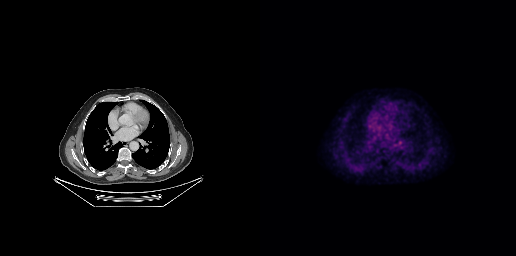
Paired axial CT (left) and PSMA PET (right), 18F tracer. Slice 174 of 263. PET matrix 256×256, 2.7 mm in-plane voxel size.
Coordinates are pixels of the whole 516×256 image, on the PET (right) panel. PSMA-avid tumor lesion bounding boxes:
| # | x0 | y0 | x1 | y1 |
|---|---|---|---|---|
| 1 | 367 | 139 | 371 | 143 |